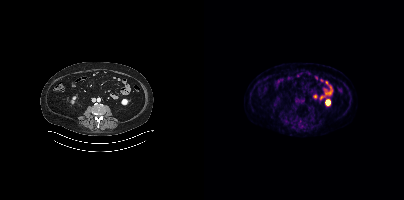
{"image_size":[404,200],"boxes_on":"pet_panel","coord_format":"x0,y0,x1,y1","psma_avid_lesions":false,"modality":"PSMA PET/CT","view":"axial","tracer":"18F"}